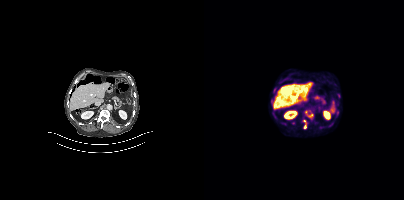
Technique: Paired axial CT (left) and PSMA PET (right), 18F-PSMA tracer. slice 174 of 373. PET matrix 200×200, 4.1 mm in-plane voxel size.
Findings: Coordinates are pixels of the whole 404×200 image, on the PET (right) panel. PSMA-avid tumor lesion bounding boxes (x0, y0)-(x1, y1): (305, 110)-(313, 119) | (302, 119)-(307, 128) | (336, 93)-(340, 98) | (270, 97)-(273, 104) | (280, 122)-(286, 125). Small PSMA-avid foci (2 to 4 PET voxels across) near (center x, center y): (284, 118) | (276, 119) | (274, 89).